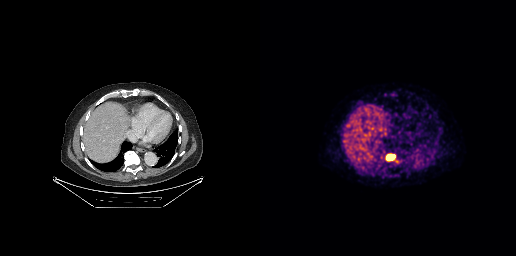
Coordinates are pixels of the whole 516×256 image, on the PET (right) panel. PSMA-avid tumor lesion bounding box (x0, y0)-(x1, y1): (386, 154)-(395, 160).
modality: PSMA PET/CT | tracer: 68Ga-PSMA | view: axial | PET matrix: 256×256